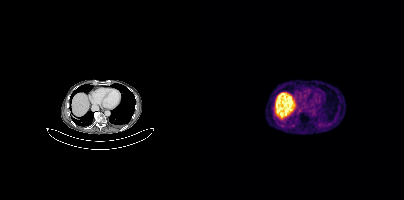
{"image_size":[404,200],"boxes_on":"pet_panel","coord_format":"x0,y0,x1,y1","psma_avid_lesions":false,"modality":"PSMA PET/CT","view":"axial","tracer":"68Ga-PSMA"}